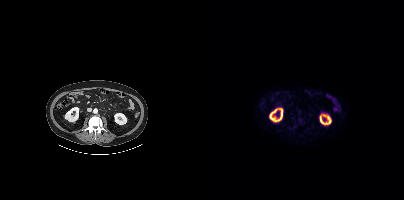
Paired axial CT (left) and PSMA PET (right), [18F]PSMA-1007 tracer. Acquired on Siemens Biograph mCT Flow 20. Slice position z = -798 mm. No tumor lesions annotated on this slice.